Two-panel axial: CT | PSMA PET, 18F-PSMA tracer. Slice position z = -971 mm. PET matrix 256×256, 2.7 mm in-plane voxel size.
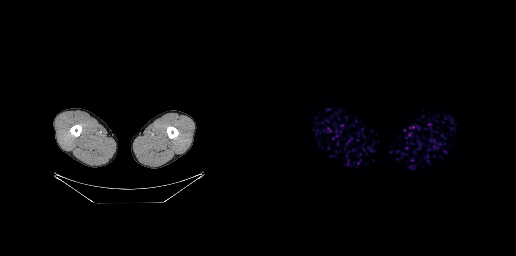
No tumor lesions annotated on this slice.